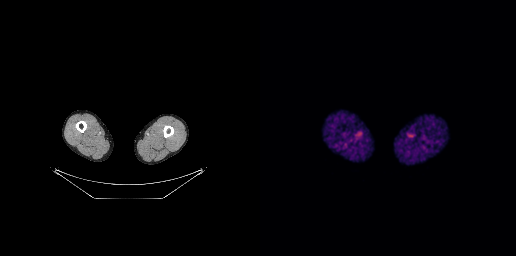
No PSMA-avid tumor lesions on this slice.